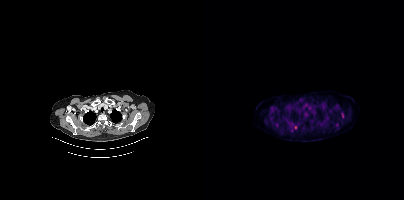
{"modality":"PSMA PET/CT","view":"axial","tracer":"18F-PSMA","image_size":[404,200],"boxes_on":"pet_panel","coord_format":"x0,y0,x1,y1","partial":true,"lesion_bboxes":[[341,112,343,117]],"small_foci_centers":[[295,127]]}